- Paired axial CT (left) and PSMA PET (right), 18F-PSMA tracer
- acquired on GE Discovery 690
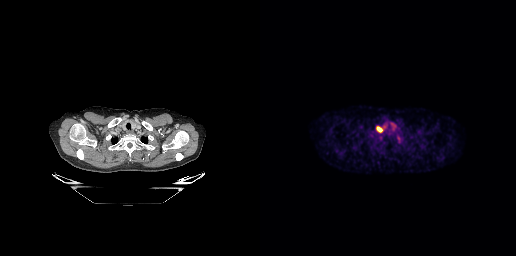
Findings: Coordinates are pixels of the whole 516×256 image, on the PET (right) panel. PSMA-avid tumor lesion bounding box (x0,y0,x1,y1): [376,126,382,132].